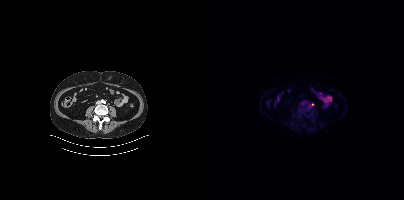
Two-panel axial: CT | PSMA PET, [18F]PSMA-1007 tracer. Coordinates are pixels of the whole 404×200 image, on the PET (right) panel. Small PSMA-avid focus (2 to 4 PET voxels across) near (center x, center y): (312, 104).